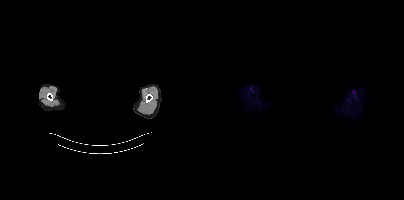
Findings: No tumor lesions annotated on this slice.
Technique: Left: CT. Right: PSMA PET, same axial level, 18F-PSMA tracer. slice 390 of 423.
Note: A rectangular block over the head has been blanked out for de-identification.